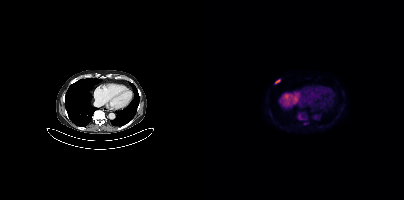
Coordinates are pixels of the whole 404×200 image, on the PET (right) panel. PSMA-avid tumor lesion bounding box (x1, y1, x2, y2): x1=275 y1=79 x2=280 y2=83.